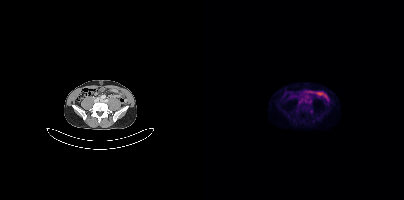
{"modality":"PSMA PET/CT","view":"axial","tracer":"18F-PSMA","image_size":[404,200],"boxes_on":"pet_panel","coord_format":"x0,y0,x1,y1","lesion_bboxes":[[309,109,313,113]]}